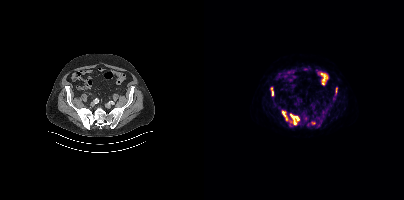
Coordinates are pixels of the whole 404×200 image, on the PET (right) panel. (showing 5 of 6 foci) PSMA-avid tumor lesion bounding boxes (x0,y0,x1,y1): [290,114,299,124]; [282,111,291,125]; [316,118,322,125]; [271,88,273,95]; [335,88,337,92].